Two-panel axial: CT | PSMA PET, [18F]PSMA-1007 tracer.
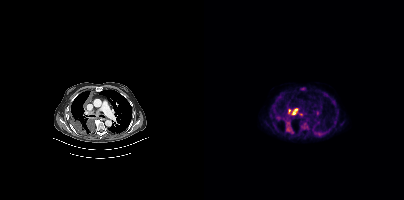
Coordinates are pixels of the whole 404×200 image, on the PET (right) panel. (showing 6 of 7 foci) PSMA-avid tumor lesion bounding boxes (x1, y1, x2, y2): x1=285 y1=120 x2=293 y2=133 | x1=301 y1=123 x2=308 y2=129 | x1=288 y1=109 x2=295 y2=115. Small PSMA-avid foci (2 to 4 PET voxels across) near (center x, center y): (300, 113) | (296, 109) | (302, 87).